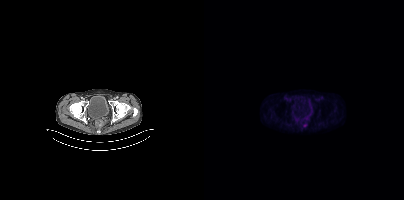
Findings: Coordinates are pixels of the whole 404×200 image, on the PET (right) panel. Small PSMA-avid focus (2 to 4 PET voxels across) near (center x, center y): (304, 125).
Technique: Left: CT. Right: PSMA PET, same axial level, 18F-PSMA tracer. slice 55 of 423.